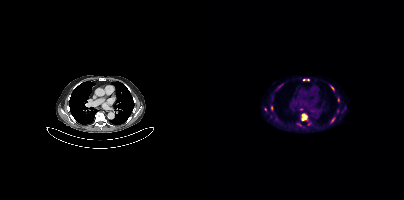
Findings: Coordinates are pixels of the whole 404×200 image, on the PET (right) panel. (showing 7 of 8 foci) PSMA-avid tumor lesion bounding box (x0,y0,x1,y1): [301,113,307,120]. Small PSMA-avid foci (2 to 4 PET voxels across) near (center x, center y): (332, 87); (271, 107); (338, 100); (304, 79); (308, 79); (265, 109).
Technique: Two-panel axial: CT | PSMA PET, 18F tracer. acquired on Siemens Biograph mCT Flow 20. slice position z = 150 mm. PET matrix 200×200, 4.1 mm in-plane voxel size.